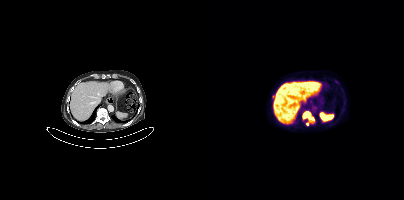
Two-panel axial: CT | PSMA PET, 18F tracer. Slice 231 of 401. PET matrix 200×200, 4.1 mm in-plane voxel size. Coordinates are pixels of the whole 404×200 image, on the PET (right) panel. PSMA-avid tumor lesion bounding box (x1, y1, x2, y2): x1=302 y1=111 x2=314 y2=121. Small PSMA-avid focus (2 to 4 PET voxels across) near (center x, center y): (307, 124).